Two-panel axial: CT | PSMA PET, [18F]PSMA-1007 tracer. Slice 90 of 401.
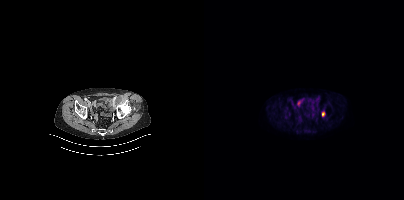
Coordinates are pixels of the whole 404×200 image, on the PET (right) panel. Small PSMA-avid focus (2 to 4 PET voxels across) near (center x, center y): (323, 113).